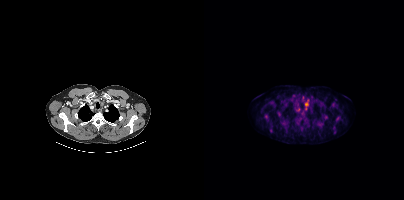
Coordinates are pixels of the whole 404×200 image, on the PET (right) panel. PSMA-avid tumor lesion bounding boxes (partial; 3 more foci not listed):
| # | x0 | y0 | x1 | y1 |
|---|---|---|---|---|
| 1 | 305 | 102 | 308 | 106 |
Left: CT. Right: PSMA PET, same axial level, [18F]PSMA-1007 tracer.